Two-panel axial: CT | PSMA PET, [18F]PSMA-1007 tracer.
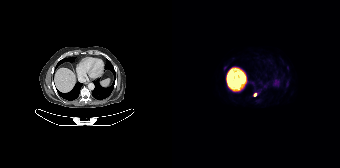
Coordinates are pixels of the whole 340×168 image, on the PET (right) panel. Small PSMA-avid foci (2 to 4 PET voxels across) near (center x, center y): (254, 94) (224, 67).